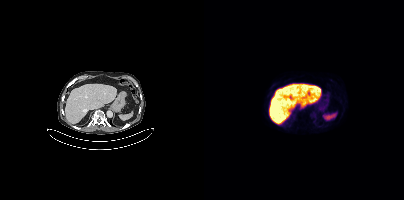
Negative for PSMA-avid disease on this slice.